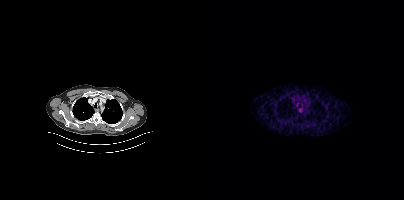
modality: PSMA PET/CT | tracer: 68Ga-PSMA | view: axial
This slice has no annotated PSMA-avid lesion.